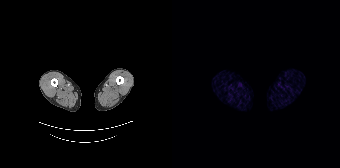
{"modality":"PSMA PET/CT","view":"axial","tracer":"68Ga-PSMA","image_size":[340,168],"boxes_on":"pet_panel","coord_format":"x0,y0,x1,y1","psma_avid_lesions":false}